modality: PSMA PET/CT | tracer: [18F]PSMA-1007 | view: axial
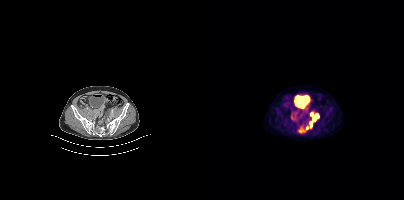
Coordinates are pixels of the whole 404×200 image, on the PET (right) panel. PSMA-avid tumor lesion bounding boxes (x0, y0)-(x1, y1): (298, 122)-(312, 133); (291, 112)-(296, 120); (313, 113)-(318, 121). Small PSMA-avid foci (2 to 4 PET voxels across) near (center x, center y): (306, 111); (310, 113).